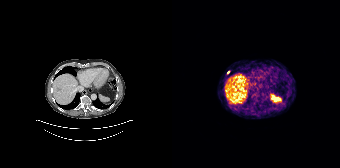
Only PSMA-avid lesion pieces thinner than 2 PET voxels on this slice (not listed).